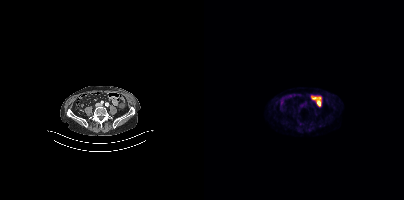
No PSMA-avid tumor lesions on this slice. Paired axial CT (left) and PSMA PET (right), 18F tracer. PET matrix 200×200, 4.1 mm in-plane voxel size.